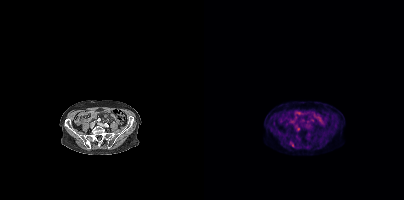
{"image_size":[404,200],"boxes_on":"pet_panel","coord_format":"x0,y0,x1,y1","lesion_bboxes":[[289,142,294,147]],"small_foci_centers":[[297,128],[335,125]],"modality":"PSMA PET/CT","view":"axial","tracer":"[18F]PSMA-1007"}